Technique: Left: CT. Right: PSMA PET, same axial level, [18F]PSMA-1007 tracer. slice position z = 424 mm.
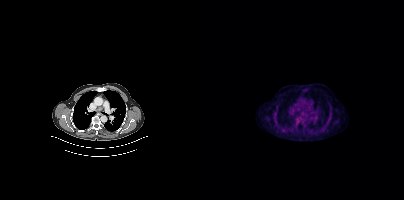
Findings: No tumor lesions annotated on this slice.